modality: PSMA PET/CT | tracer: 18F-PSMA | view: axial | PET matrix: 200×200
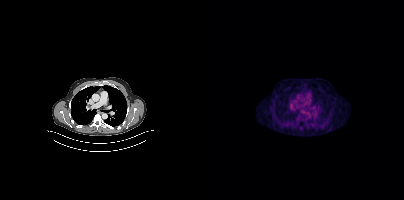
This slice has no annotated PSMA-avid lesion.